Paired axial CT (left) and PSMA PET (right), 18F-PSMA tracer. Acquired on Siemens Biograph mCT Flow 20. Slice position z = -265 mm. A rectangular block over the head has been blanked out for de-identification.
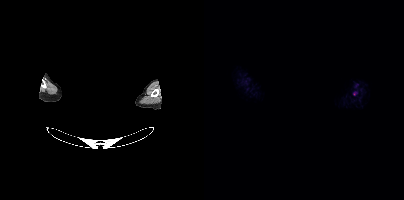
Negative for PSMA-avid disease on this slice.